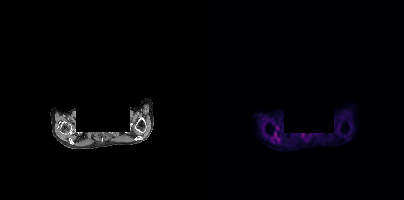
Findings: Only PSMA-avid lesion pieces thinner than 2 PET voxels on this slice (not listed).
- Paired axial CT (left) and PSMA PET (right), [18F]PSMA-1007 tracer
- acquired on Siemens Biograph mCT Flow 20
- facial anatomy redacted by setting a rectangular region of the head to black